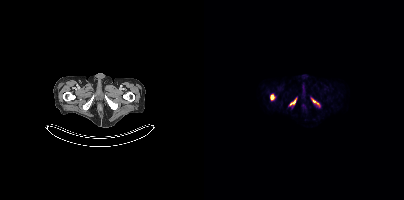
- Paired axial CT (left) and PSMA PET (right), 18F tracer
- acquired on Siemens Biograph mCT Flow 20
Findings: Coordinates are pixels of the whole 404×200 image, on the PET (right) panel. PSMA-avid tumor lesion bounding boxes (x0, y0)-(x1, y1): (270, 94)-(274, 99) | (312, 99)-(319, 105) | (290, 100)-(295, 104).